Paired axial CT (left) and PSMA PET (right), [18F]PSMA-1007 tracer. Slice position z = -1136 mm. PET matrix 200×200, 4.1 mm in-plane voxel size.
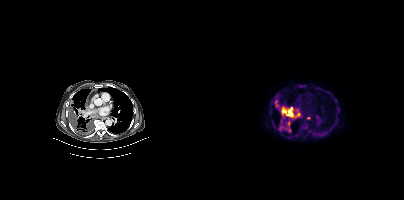
Coordinates are pixels of the whole 404×200 image, on the PET (right) panel. PSMA-avid tumor lesion bounding boxes (partial; 1 more focus not listed):
| # | x0 | y0 | x1 | y1 |
|---|---|---|---|---|
| 1 | 281 | 106 | 299 | 119 |
| 2 | 280 | 119 | 291 | 132 |
| 3 | 275 | 100 | 279 | 107 |
| 4 | 301 | 124 | 307 | 129 |
| 5 | 299 | 85 | 305 | 87 |